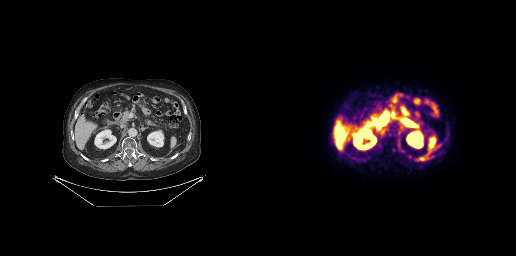
No PSMA-avid tumor lesions on this slice.
modality: PSMA PET/CT | tracer: 18F | view: axial | PET matrix: 256×256